- Paired axial CT (left) and PSMA PET (right), 18F tracer
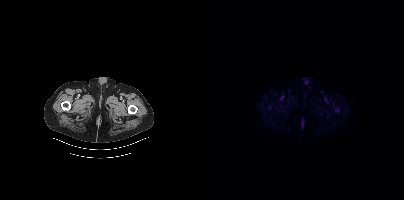
Findings: Coordinates are pixels of the whole 404×200 image, on the PET (right) panel. PSMA-avid tumor lesion bounding box (x0,y0,x1,y1): [335,107,339,111].